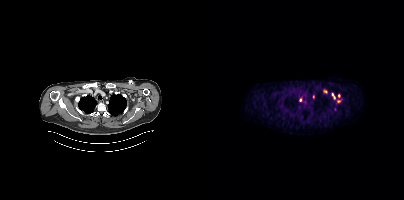
Paired axial CT (left) and PSMA PET (right), [68Ga]Ga-PSMA-11 tracer. Acquired on Siemens Biograph mCT Flow 20. Coordinates are pixels of the whole 404×200 image, on the PET (right) panel. (showing 4 of 7 foci) Small PSMA-avid foci (2 to 4 PET voxels across) near (center x, center y): (313, 96) / (325, 91) / (332, 94) / (300, 100).